Left: CT. Right: PSMA PET, same axial level, 18F tracer.
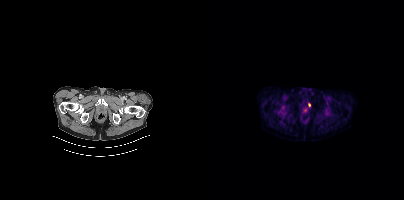
Coordinates are pixels of the whole 404×200 image, on the PET (right) panel. Small PSMA-avid focus (2 to 4 PET voxels across) near (center x, center y): (309, 104).